modality: PSMA PET/CT | tracer: [68Ga]Ga-PSMA-11 | view: axial
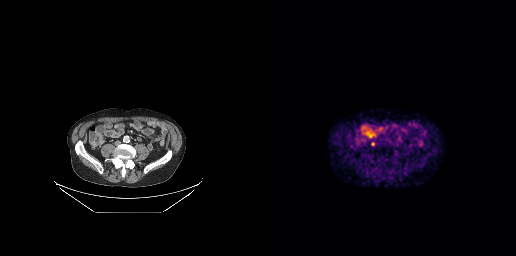
Coordinates are pixels of the whole 516×256 image, on the PET (right) panel. Small PSMA-avid focus (2 to 4 PET voxels across) near (center x, center y): (372, 143).